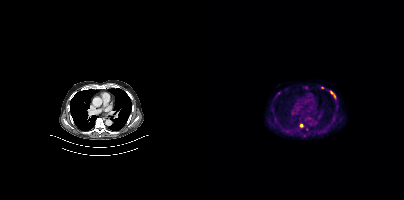
Coordinates are pixels of the whole 404×200 image, on the PET (right) panel. (showing 3 of 5 foci) PSMA-avid tumor lesion bounding box (x0, y0)-(x1, y1): (330, 91)-(335, 97). Small PSMA-avid foci (2 to 4 PET voxels across) near (center x, center y): (301, 125); (322, 87).